modality: PSMA PET/CT | tracer: 18F | view: axial | PET matrix: 200×200
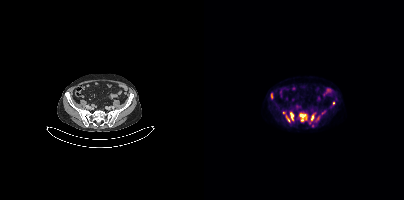
Coordinates are pixels of the whole 404×200 image, on the PET (right) panel. (showing 7 of 8 foci) PSMA-avid tumor lesion bounding boxes (x0, y0)-(x1, y1): (299, 113)-(307, 121) | (290, 112)-(293, 120) | (311, 114)-(314, 120) | (286, 116)-(289, 121) | (271, 93)-(272, 97). Small PSMA-avid foci (2 to 4 PET voxels across) near (center x, center y): (333, 103) | (283, 112).